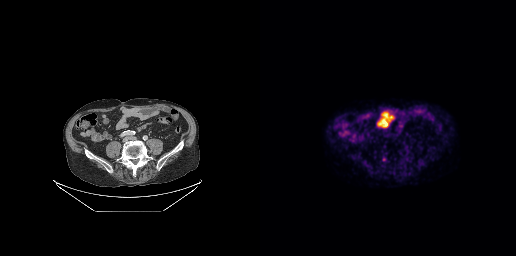
{"image_size":[516,256],"boxes_on":"pet_panel","coord_format":"x0,y0,x1,y1","psma_avid_lesions":false,"modality":"PSMA PET/CT","view":"axial","tracer":"18F-PSMA"}